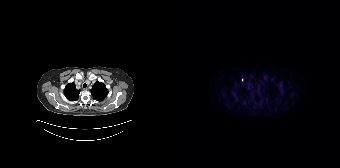
Left: CT. Right: PSMA PET, same axial level, 18F tracer. Coordinates are pixels of the whole 340×168 image, on the PET (right) panel. Small PSMA-avid focus (2 to 4 PET voxels across) near (center x, center y): (242, 79).